- Left: CT. Right: PSMA PET, same axial level, [18F]PSMA-1007 tracer
- acquired on Siemens Biograph mCT Flow 20
- slice 193 of 444
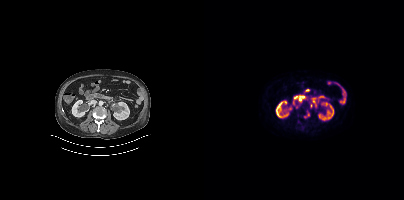
Findings: Only PSMA-avid lesion pieces thinner than 2 PET voxels on this slice (not listed).